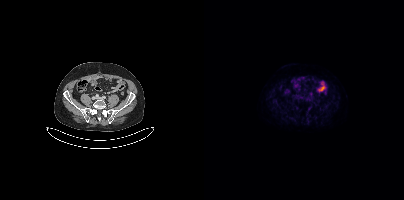
No tumor lesions annotated on this slice.
modality: PSMA PET/CT | tracer: [18F]PSMA-1007 | view: axial | PET matrix: 200×200